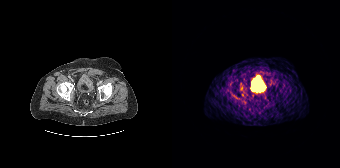
modality: PSMA PET/CT | tracer: [68Ga]Ga-PSMA-11 | view: axial | PET matrix: 168×168
Coordinates are pixels of the whole 340×168 image, on the PET (right) panel. Small PSMA-avid focus (2 to 4 PET voxels across) near (center x, center y): (241, 88).